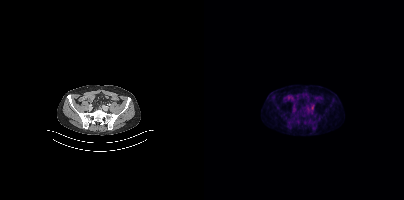
modality: PSMA PET/CT | tracer: 18F-PSMA | view: axial | PET matrix: 200×200
Coordinates are pixels of the whole 404×200 image, on the PET (right) panel. (showing 1 of 2 foci) Small PSMA-avid focus (2 to 4 PET voxels across) near (center x, center y): (312, 107).